Left: CT. Right: PSMA PET, same axial level, 18F tracer. Slice 33 of 421. PET matrix 200×200, 4.1 mm in-plane voxel size.
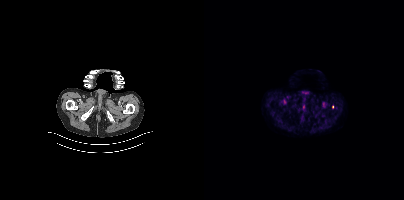
Coordinates are pixels of the whole 404×200 image, on the PET (right) panel. Small PSMA-avid focus (2 to 4 PET voxels across) near (center x, center y): (332, 107).